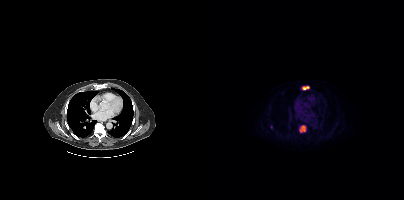
Coordinates are pixels of the whole 404×200 image, on the PET (right) panel. PSMA-avid tumor lesion bounding boxes (x1, y1, x2, y2): x1=300 y1=126 x2=305 y2=131; x1=302 y1=86 x2=309 y2=89. Small PSMA-avid focus (2 to 4 PET voxels across) near (center x, center y): (271, 126). Left: CT. Right: PSMA PET, same axial level, [18F]PSMA-1007 tracer. Acquired on Siemens Biograph mCT Flow 20. Slice 276 of 417.